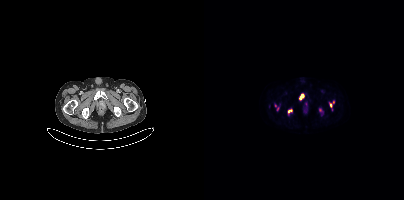
- Paired axial CT (left) and PSMA PET (right), 18F-PSMA tracer
- slice position z = -142 mm
- PET matrix 200×200, 4.1 mm in-plane voxel size
Findings: Coordinates are pixels of the whole 404×200 image, on the PET (right) panel. PSMA-avid tumor lesion bounding box (x1, y1, x2, y2): x1=300 y1=94 x2=304 y2=99. Small PSMA-avid foci (2 to 4 PET voxels across) near (center x, center y): (320, 109) / (289, 111) / (333, 102) / (330, 105) / (277, 108).